Left: CT. Right: PSMA PET, same axial level, 18F tracer. PET matrix 200×200, 4.1 mm in-plane voxel size.
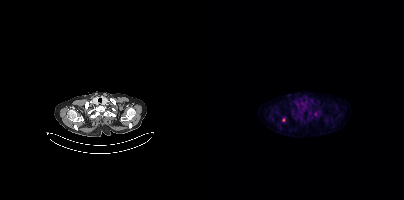
Coordinates are pixels of the whole 404×200 image, on the PET (right) panel. Small PSMA-avid foci (2 to 4 PET voxels across) near (center x, center y): (315, 114); (283, 120); (297, 116); (297, 103).